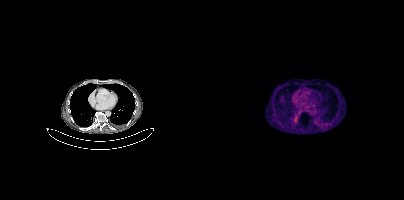
Findings: No tumor lesions annotated on this slice.
- Paired axial CT (left) and PSMA PET (right), 68Ga tracer
- slice position z = -658 mm